Technique: Left: CT. Right: PSMA PET, same axial level, 68Ga-PSMA tracer. PET matrix 168×168, 4.1 mm in-plane voxel size.
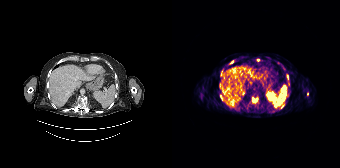
Findings: Coordinates are pixels of the whole 340×168 image, on the PET (right) panel. PSMA-avid tumor lesion bounding boxes (x1, y1, x2, y2): x1=252 y1=98 x2=257 y2=102 / x1=220 y1=96 x2=223 y2=100 / x1=287 y1=75 x2=288 y2=79. Small PSMA-avid foci (2 to 4 PET voxels across) near (center x, center y): (232, 61) / (307, 94) / (257, 59) / (281, 107).